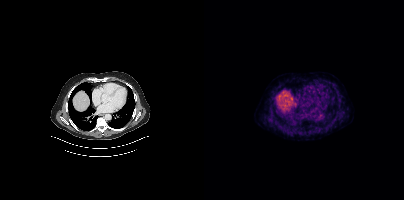
Findings: Coordinates are pixels of the whole 404×200 image, on the PET (right) panel. Small PSMA-avid focus (2 to 4 PET voxels across) near (center x, center y): (319, 129).
- Two-panel axial: CT | PSMA PET, 68Ga tracer
- acquired on Siemens Biograph mCT Flow 20
- slice 270 of 403
- PET matrix 200×200, 4.1 mm in-plane voxel size